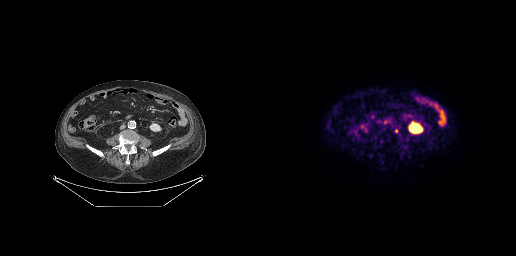
Coordinates are pixels of the whole 516×256 image, on the PET (right) panel. Small PSMA-avid foci (2 to 4 PET voxels across) near (center x, center y): (396, 130) / (384, 122).
modality: PSMA PET/CT | tracer: 18F-PSMA | view: axial | PET matrix: 256×256